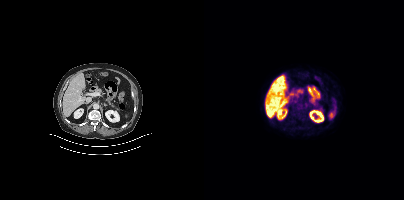
Coordinates are pixels of the whole 404×200 image, on the PET (right) panel. Small PSMA-avid focus (2 to 4 PET voxels across) near (center x, center y): (306, 104).